- Two-panel axial: CT | PSMA PET, [18F]PSMA-1007 tracer
- acquired on Siemens Biograph mCT Flow 20
- PET matrix 200×200, 4.1 mm in-plane voxel size
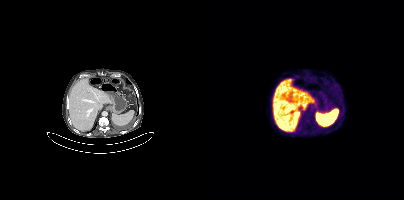
Findings: No PSMA-avid tumor lesions on this slice.